Technique: Left: CT. Right: PSMA PET, same axial level, 18F-PSMA tracer.
Note: The face region was removed for patient privacy by blanking a rectangle over the head.
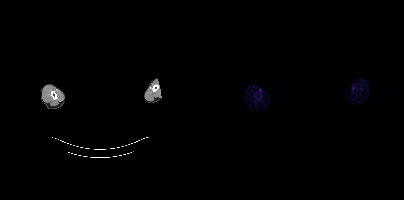
Findings: No PSMA-avid tumor lesions on this slice.